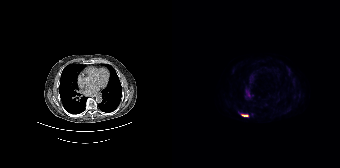
{"modality":"PSMA PET/CT","view":"axial","tracer":"18F","image_size":[340,168],"boxes_on":"pet_panel","coord_format":"x0,y0,x1,y1","lesion_bboxes":[[241,114,248,116]]}